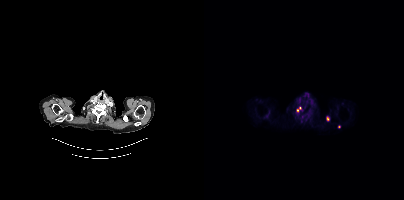
{"modality":"PSMA PET/CT","view":"axial","tracer":"68Ga-PSMA","image_size":[404,200],"boxes_on":"pet_panel","coord_format":"x0,y0,x1,y1","partial":true,"lesion_bboxes":[[326,116,329,120],[297,107,301,111]]}